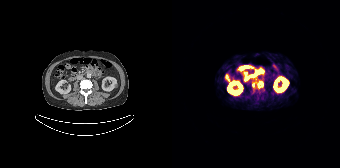
Coordinates are pixels of the whole 340×168 image, on the PET (right) panel. PSMA-avid tumor lesion bounding box (x0,y0,x1,y1): [252,80,263,88]. Left: CT. Right: PSMA PET, same axial level, 68Ga-PSMA tracer. Slice position z = -1004 mm.